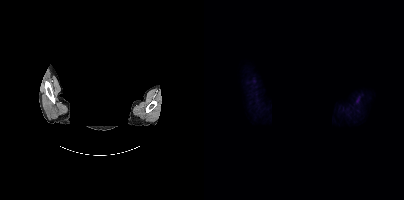
Findings: No PSMA-avid tumor lesions on this slice.
Technique: Two-panel axial: CT | PSMA PET, 18F-PSMA tracer. PET matrix 200×200, 4.1 mm in-plane voxel size.
Note: Any black rectangle over the head is a privacy mask, not anatomy.